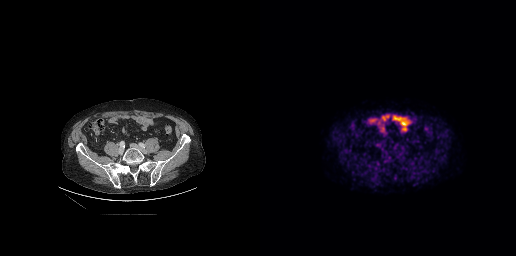
Two-panel axial: CT | PSMA PET, 18F-PSMA tracer. Acquired on GE Discovery 690. Slice 86 of 263. PET matrix 256×256, 2.7 mm in-plane voxel size.
Coordinates are pixels of the whole 516×256 image, on the PET (right) panel. PSMA-avid tumor lesion bounding boxes:
| # | x0 | y0 | x1 | y1 |
|---|---|---|---|---|
| 1 | 376 | 143 | 381 | 147 |
| 2 | 376 | 162 | 380 | 166 |